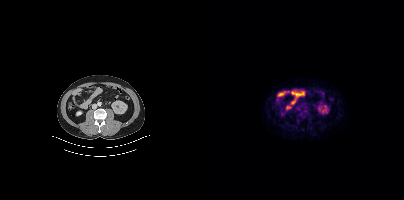
{"modality":"PSMA PET/CT","view":"axial","tracer":"[18F]PSMA-1007","image_size":[404,200],"boxes_on":"pet_panel","coord_format":"x0,y0,x1,y1","psma_avid_lesions":false}